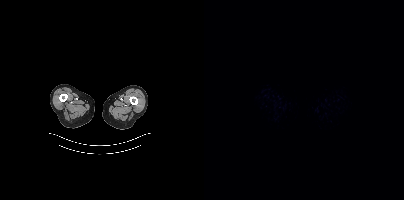
Findings: This slice has no annotated PSMA-avid lesion.
- Paired axial CT (left) and PSMA PET (right), 18F-PSMA tracer
- acquired on Siemens Biograph mCT Flow 20